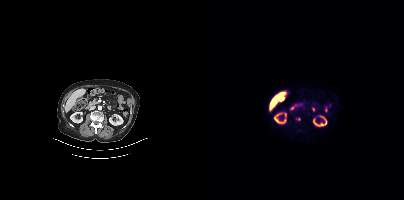
Findings: Coordinates are pixels of the whole 404×200 image, on the PET (right) panel. PSMA-avid tumor lesion bounding box (x1, y1, x2, y2): x1=296 y1=118 x2=300 y2=120.
- Paired axial CT (left) and PSMA PET (right), [18F]PSMA-1007 tracer
- acquired on Siemens Biograph mCT Flow 20